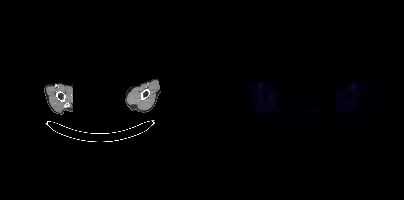
- de-identified by setting a box covering the face to black before release
- Two-panel axial: CT | PSMA PET, 18F-PSMA tracer
- PET matrix 200×200, 4.1 mm in-plane voxel size
Findings: Negative for PSMA-avid disease on this slice.